modality: PSMA PET/CT | tracer: 18F | view: axial
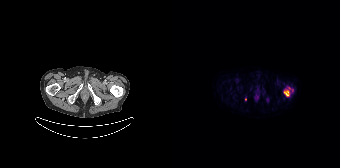
Coordinates are pixels of the whole 340×168 image, on the PET (right) panel. (showing 3 of 4 foci) PSMA-avid tumor lesion bounding box (x0, y0)-(x1, y1): (284, 90)-(289, 96). Small PSMA-avid foci (2 to 4 PET voxels across) near (center x, center y): (267, 99) | (245, 99).